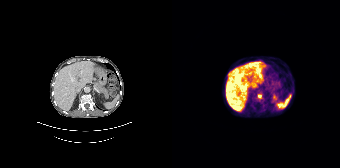
Left: CT. Right: PSMA PET, same axial level, [68Ga]Ga-PSMA-11 tracer. Slice position z = -1022 mm. Coordinates are pixels of the whole 340×168 image, on the PET (right) panel. Small PSMA-avid focus (2 to 4 PET voxels across) near (center x, center y): (259, 96).